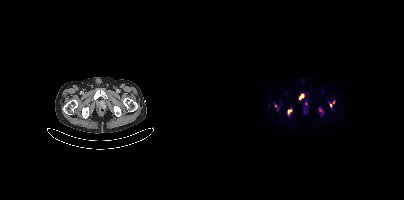
{"image_size":[404,200],"boxes_on":"pet_panel","coord_format":"x0,y0,x1,y1","partial":true,"lesion_bboxes":[[299,94,303,99],[319,108,322,112]],"small_foci_centers":[[289,111],[333,102],[275,105],[277,108]],"modality":"PSMA PET/CT","view":"axial","tracer":"[18F]PSMA-1007"}